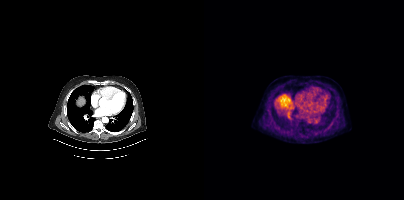
Paired axial CT (left) and PSMA PET (right), 18F tracer. Acquired on Siemens Biograph mCT Flow 20. PET matrix 200×200, 4.1 mm in-plane voxel size. Coordinates are pixels of the whole 404×200 image, on the PET (right) panel. Small PSMA-avid focus (2 to 4 PET voxels across) near (center x, center y): (317, 132).